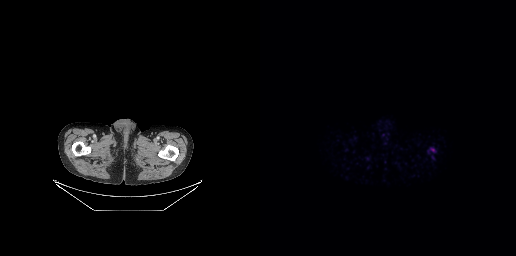
Technique: Two-panel axial: CT | PSMA PET, [68Ga]Ga-PSMA-11 tracer. PET matrix 256×256, 2.7 mm in-plane voxel size.
Findings: No tumor lesions annotated on this slice.